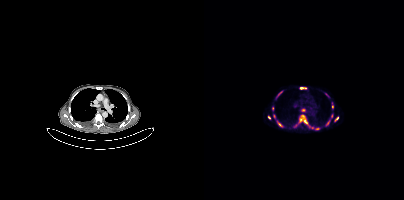
Findings: Coordinates are pixels of the whole 404×200 image, on the PET (right) panel. (showing 12 of 16 foci) PSMA-avid tumor lesion bounding boxes (x0,y0,x1,y1): [299,115,313,129] [301,109,305,111] [276,91,282,97]. Small PSMA-avid foci (2 to 4 PET voxels across) near (center x, center y): (301, 88) (272, 108) (336, 118) (332, 106) (331, 115) (280, 124) (274, 116) (269, 117) (296, 124).
Technique: Two-panel axial: CT | PSMA PET, 68Ga tracer.